Left: CT. Right: PSMA PET, same axial level, 18F tracer. Acquired on GE Discovery 690. Slice 107 of 299. PET matrix 256×256, 2.7 mm in-plane voxel size.
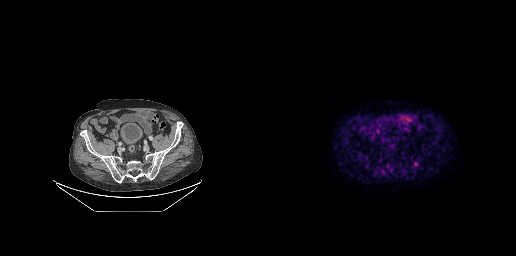
Coordinates are pixels of the whole 516×256 image, on the PET (right) panel. Small PSMA-avid focus (2 to 4 PET voxels across) near (center x, center y): (415, 164).